modality: PSMA PET/CT | tracer: 18F-PSMA | view: axial | PET matrix: 200×200
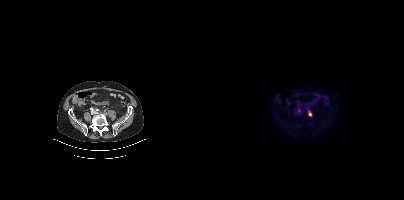
Coordinates are pixels of the whole 404×200 image, on the PET (right) panel. PSMA-avid tumor lesion bounding box (x0, y0)-(x1, y1): (308, 110)-(311, 116).